- Paired axial CT (left) and PSMA PET (right), [68Ga]Ga-PSMA-11 tracer
- slice 331 of 397
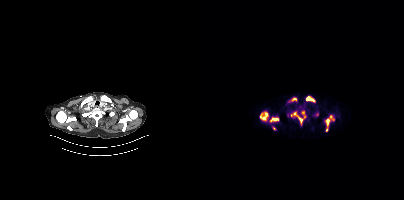
Findings: Coordinates are pixels of the whole 404×200 image, on the PET (right) panel. PSMA-avid tumor lesion bounding boxes (x1, y1, x2, y2): x1=291 y1=111 x2=306 y2=123 | x1=260 y1=112 x2=268 y2=120 | x1=325 y1=115 x2=334 y2=131 | x1=306 y1=96 x2=315 y2=102 | x1=270 y1=117 x2=278 y2=121 | x1=288 y1=97 x2=296 y2=102 | x1=313 y1=112 x2=318 y2=116. Small PSMA-avid focus (2 to 4 PET voxels across) near (center x, center y): (273, 127).